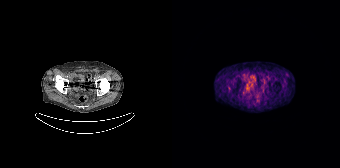
- Left: CT. Right: PSMA PET, same axial level, 68Ga-PSMA tracer
Findings: No tumor lesions annotated on this slice.